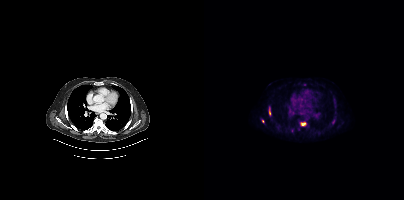
Coordinates are pixels of the whole 404×200 image, on the PET (right) panel. (showing 5 of 6 foci) PSMA-avid tumor lesion bounding boxes (x1, y1, x2, y2): x1=269 y1=107 x2=271 y2=115 / x1=300 y1=122 x2=305 y2=125 / x1=332 y1=119 x2=335 y2=123. Small PSMA-avid foci (2 to 4 PET voxels across) near (center x, center y): (292, 130) / (262, 121).